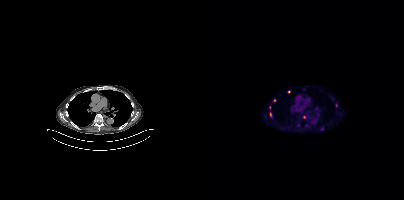
- Paired axial CT (left) and PSMA PET (right), [18F]PSMA-1007 tracer
- PET matrix 200×200, 4.1 mm in-plane voxel size
Findings: Coordinates are pixels of the whole 404×200 image, on the PET (right) panel. (showing 6 of 9 foci) Small PSMA-avid foci (2 to 4 PET voxels across) near (center x, center y): (304, 117) | (289, 91) | (270, 114) | (282, 128) | (336, 105) | (274, 100).